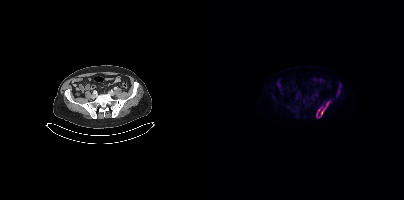
Coordinates are pixels of the whole 404×200 image, on the PET (right) panel. PSMA-avid tumor lesion bounding boxes (x1, y1, x2, y2): x1=316 y1=101 x2=329 y2=118 | x1=337 y1=88 x2=339 y2=95.
modality: PSMA PET/CT | tracer: [18F]PSMA-1007 | view: axial